Left: CT. Right: PSMA PET, same axial level, [18F]PSMA-1007 tracer.
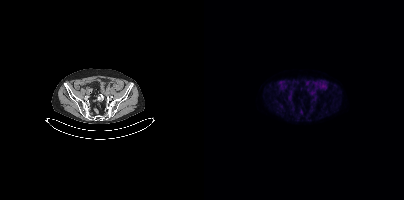
Negative for PSMA-avid disease on this slice.